Two-panel axial: CT | PSMA PET, 68Ga-PSMA tracer.
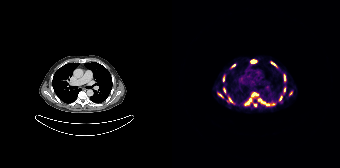
Coordinates are pixels of the whole 340×168 image, on the PET (right) panel. (showing 12 of 19 foci) PSMA-avid tumor lesion bounding boxes (x1, y1, x2, y2): x1=251 y1=60 x2=256 y2=62; x1=289 y1=91 x2=292 y2=95; x1=271 y1=62 x2=276 y2=66. Small PSMA-avid foci (2 to 4 PET voxels across) near (center x, center y): (233, 65); (255, 105); (284, 79); (284, 89); (280, 97); (224, 90); (229, 99); (249, 100); (267, 104).